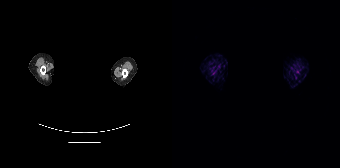
Technique: Paired axial CT (left) and PSMA PET (right), 68Ga tracer. acquired on Siemens Biograph 64-4R TruePoint. slice 156 of 165. PET matrix 168×168, 4.1 mm in-plane voxel size.
Note: The face region was removed for patient privacy by blanking a rectangle over the head.
Findings: This slice has no annotated PSMA-avid lesion.